Paired axial CT (left) and PSMA PET (right), 18F-PSMA tracer.
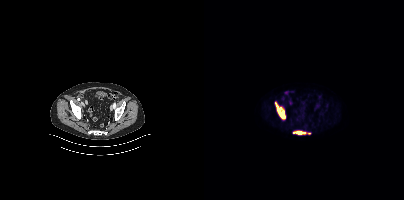
Coordinates are pixels of the whole 404×200 image, on the PET (right) panel. PSMA-avid tumor lesion bounding boxes:
| # | x0 | y0 | x1 | y1 |
|---|---|---|---|---|
| 1 | 275 | 102 | 285 | 118 |
| 2 | 293 | 131 | 305 | 134 |
Small PSMA-avid focus (2 to 4 PET voxels across) near (center x, center y): (309, 133).